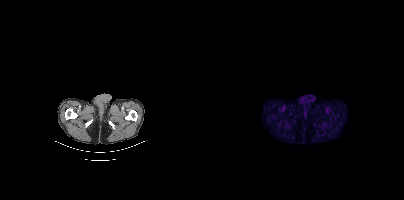
No PSMA-avid tumor lesions on this slice. Two-panel axial: CT | PSMA PET, [18F]PSMA-1007 tracer.